modality: PSMA PET/CT | tracer: 18F | view: axial | PET matrix: 200×200
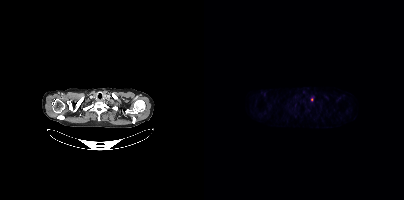
Coordinates are pixels of the whole 404×200 image, on the PET (right) panel. Small PSMA-avid focus (2 to 4 PET voxels across) near (center x, center y): (312, 99).